- Paired axial CT (left) and PSMA PET (right), 18F tracer
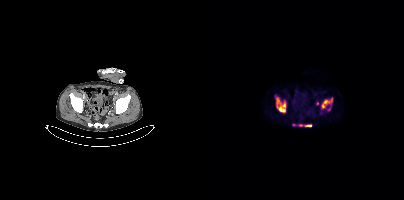
Findings: Coordinates are pixels of the whole 404×200 image, on the PET (right) panel. PSMA-avid tumor lesion bounding boxes (x1, y1, x2, y2): x1=275 y1=95 x2=286 y2=113 | x1=321 y1=97 x2=332 y2=108 | x1=298 y1=124 x2=312 y2=127. Small PSMA-avid foci (2 to 4 PET voxels across) near (center x, center y): (317, 103) | (329, 109) | (294, 124).